Paired axial CT (left) and PSMA PET (right), [18F]PSMA-1007 tracer. PET matrix 256×256, 2.7 mm in-plane voxel size.
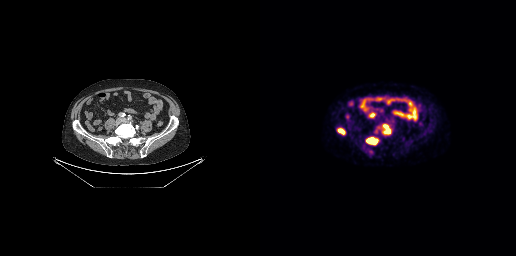
Coordinates are pixels of the whole 516×256 image, on the PET (right) panel. PSMA-avid tumor lesion bounding boxes (x1, y1, x2, y2): x1=382 y1=124 x2=391 y2=134 | x1=366 y1=137 x2=378 y2=145 | x1=337 y1=128 x2=345 y2=134.